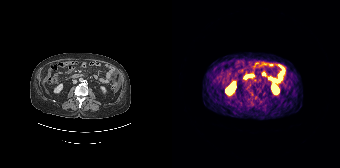
- Left: CT. Right: PSMA PET, same axial level, 68Ga-PSMA tracer
- acquired on Siemens Biograph 64-4R TruePoint
- slice 64 of 165
Findings: This slice has no annotated PSMA-avid lesion.